Paired axial CT (left) and PSMA PET (right), 68Ga-PSMA tracer. Slice 56 of 195. PET matrix 168×168, 4.1 mm in-plane voxel size.
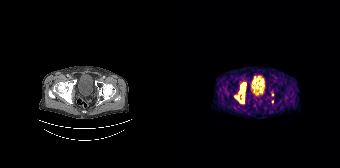
Coordinates are pixels of the whole 340×168 image, on the PET (right) panel. PSMA-avid tumor lesion bounding boxes:
| # | x0 | y0 | x1 | y1 |
|---|---|---|---|---|
| 1 | 239 | 83 | 245 | 101 |
Small PSMA-avid foci (2 to 4 PET voxels across) near (center x, center y): (272, 94); (272, 101).